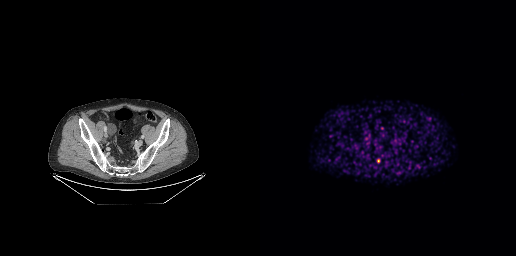
Findings: Coordinates are pixels of the whole 516×256 image, on the PET (right) panel. Small PSMA-avid focus (2 to 4 PET voxels across) near (center x, center y): (378, 160).
Technique: Two-panel axial: CT | PSMA PET, [68Ga]Ga-PSMA-11 tracer. acquired on GE Discovery 690. PET matrix 256×256, 2.7 mm in-plane voxel size.